Two-panel axial: CT | PSMA PET, 18F-PSMA tracer. Acquired on Siemens Biograph mCT Flow 20.
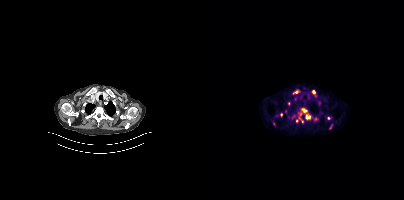
Coordinates are pixels of the whole 404×200 image, on the PET (right) panel. (showing 9 of 10 foci) PSMA-avid tumor lesion bounding boxes (x0, y0)-(x1, y1): (296, 107)-(312, 123) | (275, 112)-(282, 117) | (312, 90)-(316, 96) | (272, 120)-(276, 126) | (293, 90)-(299, 94). Small PSMA-avid foci (2 to 4 PET voxels across) near (center x, center y): (328, 118) | (288, 103) | (315, 119) | (331, 126).